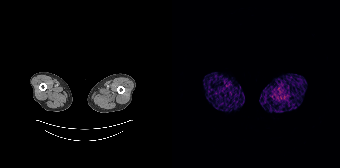
modality: PSMA PET/CT | tracer: 68Ga | view: axial | PET matrix: 168×168
No PSMA-avid tumor lesions on this slice.